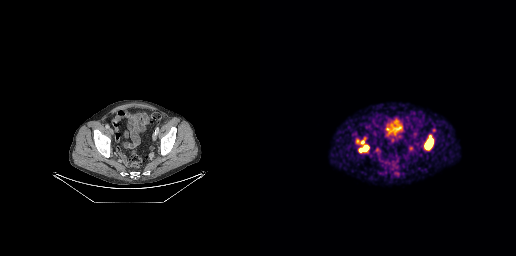
Coordinates are pixels of the whole 516×256 image, on the PET (right) panel. (showing 5 of 6 foci) PSMA-avid tumor lesion bounding boxes (x0,y0,x1,y1): [424,135,432,149]; [363,145,368,150]; [361,140,364,144]. Small PSMA-avid foci (2 to 4 PET voxels across) near (center x, center y): (360, 150); (357, 140).